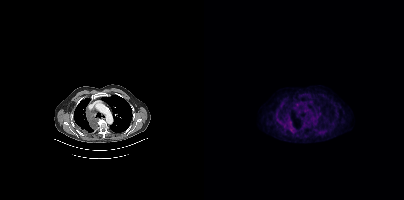
{"modality":"PSMA PET/CT","view":"axial","tracer":"[18F]PSMA-1007","image_size":[404,200],"boxes_on":"pet_panel","coord_format":"x0,y0,x1,y1","lesion_bboxes":[[287,122,294,131]]}